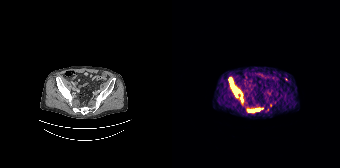
Left: CT. Right: PSMA PET, same axial level, 68Ga tracer. PET matrix 168×168, 4.1 mm in-plane voxel size. Coordinates are pixels of the whole 340×168 image, on the PET (right) panel. PSMA-avid tumor lesion bounding boxes (x0, y0)-(x1, y1): (229, 77)-(233, 87) / (248, 109)-(259, 112) / (240, 98)-(244, 102) / (234, 92)-(236, 96). Small PSMA-avid foci (2 to 4 PET voxels across) near (center x, center y): (286, 79) / (237, 89) / (241, 95).